- Two-panel axial: CT | PSMA PET, 68Ga-PSMA tracer
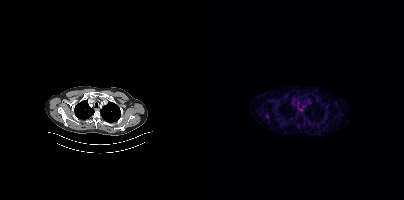
Findings: No PSMA-avid tumor lesions on this slice.